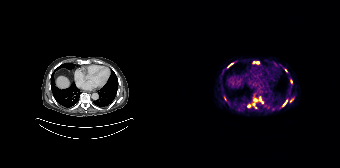
Findings: Coordinates are pixels of the whole 340×168 image, on the PET (right) panel. (showing 7 of 9 foci) PSMA-avid tumor lesion bounding boxes (x0,y0,x1,y1): [283,99,287,105], [228,63,232,66]. Small PSMA-avid foci (2 to 4 PET voxels across) near (center x, center y): (249, 106), (291, 100), (291, 81), (262, 102), (257, 62).
Technique: Left: CT. Right: PSMA PET, same axial level, 68Ga tracer. slice 103 of 165. PET matrix 168×168, 4.1 mm in-plane voxel size.